Left: CT. Right: PSMA PET, same axial level, 18F tracer. Slice position z = -1551 mm. PET matrix 200×200, 4.1 mm in-plane voxel size.
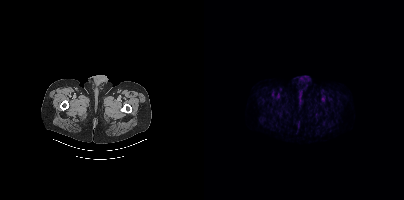
Negative for PSMA-avid disease on this slice.